Paired axial CT (left) and PSMA PET (right), [18F]PSMA-1007 tracer.
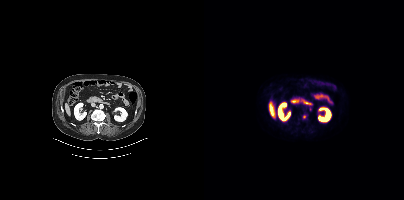
Coordinates are pixels of the whole 404×200 image, on the PET (right) panel. Small PSMA-avid focus (2 to 4 PET voxels across) near (center x, center y): (304, 116).